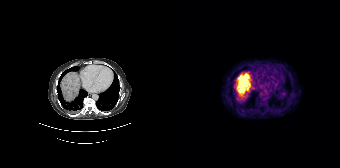
{"modality":"PSMA PET/CT","view":"axial","tracer":"68Ga","image_size":[340,168],"boxes_on":"pet_panel","coord_format":"x0,y0,x1,y1","lesion_bboxes":[[237,73,250,95]]}